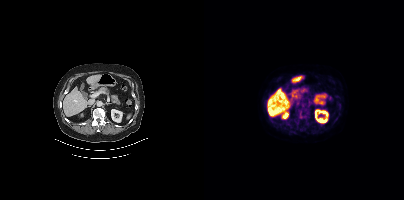
{"modality":"PSMA PET/CT","view":"axial","tracer":"18F","image_size":[404,200],"boxes_on":"pet_panel","coord_format":"x0,y0,x1,y1","lesion_bboxes":[[297,108,307,118]],"small_foci_centers":[[290,123],[303,126],[337,96],[339,103]]}